A rectangle over the head was blacked out to remove identifiable facial features.
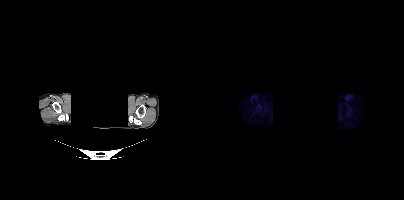
No PSMA-avid tumor lesions on this slice.